modality: PSMA PET/CT | tracer: 18F | view: axial | PET matrix: 200×200
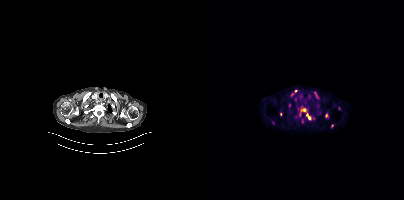
Coordinates are pixels of the whole 404×200 image, on the PET (right) panel. (showing 9 of 12 foci) PSMA-avid tumor lesion bounding boxes (x0, y0)-(x1, y1): (299, 106)-(311, 120); (314, 92)-(319, 98); (280, 111)-(282, 116). Small PSMA-avid foci (2 to 4 PET voxels across) near (center x, center y): (273, 122); (296, 91); (326, 115); (302, 121); (332, 125); (291, 94).